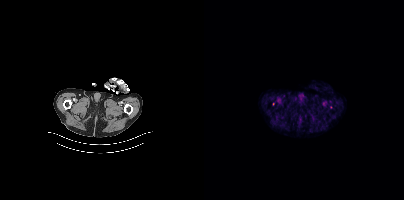
{"modality":"PSMA PET/CT","view":"axial","tracer":"18F","image_size":[404,200],"boxes_on":"pet_panel","coord_format":"x0,y0,x1,y1","lesion_bboxes":[],"small_foci_centers":[[273,103]]}